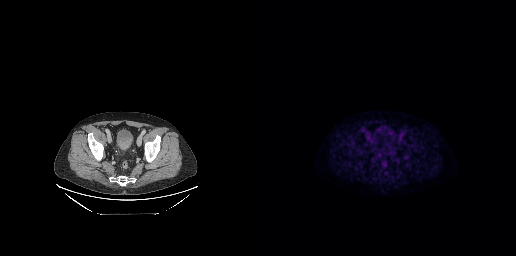
This slice has no annotated PSMA-avid lesion.